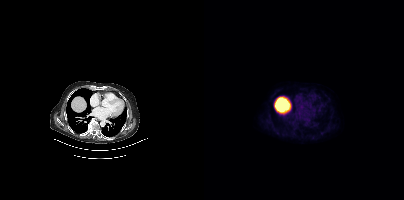
Coordinates are pixels of the whole 404×200 image, on the PET (right) panel. Small PSMA-avid focus (2 to 4 PET voxels across) near (center x, center y): (277, 132).